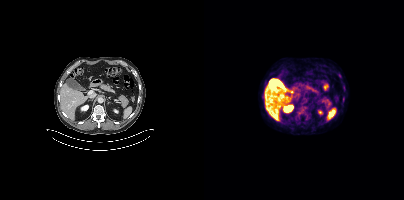
Left: CT. Right: PSMA PET, same axial level, 18F tracer. Slice 252 of 454. PET matrix 200×200, 4.1 mm in-plane voxel size. No PSMA-avid tumor lesions on this slice.